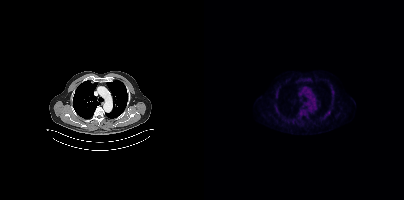
Only PSMA-avid lesion pieces thinner than 2 PET voxels on this slice (not listed).